Two-panel axial: CT | PSMA PET, [18F]PSMA-1007 tracer. Slice position z = -640 mm.
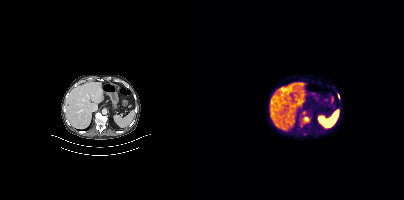
Coordinates are pixels of the whole 404×200 image, on the PET (right) panel. PSMA-avid tumor lesion bounding boxes:
| # | x0 | y0 | x1 | y1 |
|---|---|---|---|---|
| 1 | 301 | 117 | 310 | 126 |
Small PSMA-avid foci (2 to 4 PET voxels across) near (center x, center y): (338, 95); (303, 112).